Technique: Left: CT. Right: PSMA PET, same axial level, [18F]PSMA-1007 tracer. slice 409 of 429.
Note: An anonymization step blacked out a rectangle over the head in this scan.
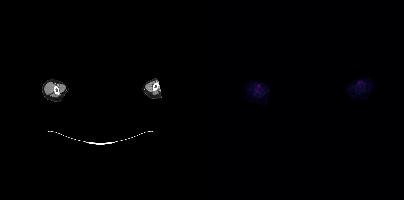
Findings: No tumor lesions annotated on this slice.